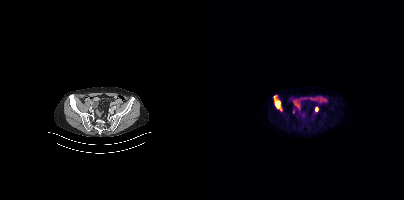
Technique: Paired axial CT (left) and PSMA PET (right), 18F tracer.
Findings: Coordinates are pixels of the whole 404×200 image, on the PET (right) panel. (showing 2 of 3 foci) PSMA-avid tumor lesion bounding box (x0, y0)-(x1, y1): (273, 95)-(281, 110). Small PSMA-avid focus (2 to 4 PET voxels across) near (center x, center y): (316, 109).